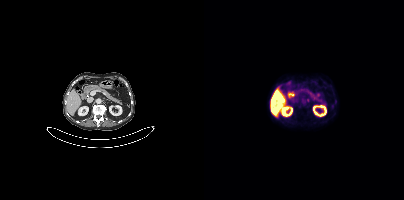
{"modality":"PSMA PET/CT","view":"axial","tracer":"18F","image_size":[404,200],"boxes_on":"pet_panel","coord_format":"x0,y0,x1,y1","lesion_bboxes":[[306,98,309,102]]}